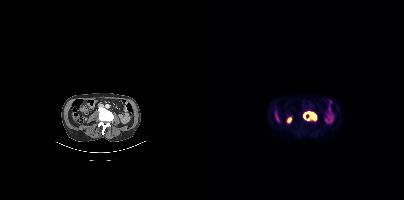
modality: PSMA PET/CT | tracer: 18F | view: axial
Coordinates are pixels of the whole 404×200 image, on the PET (right) panel. PSMA-avid tumor lesion bounding boxes (x1, y1, x2, y2): x1=304 y1=112 x2=313 y2=117; x1=308 y1=116 x2=316 y2=119.